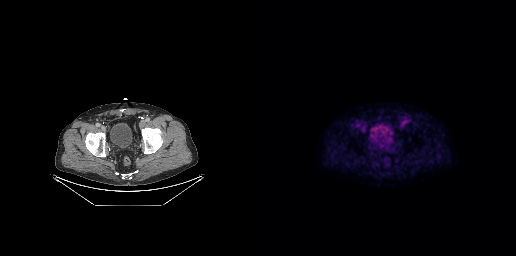
- Left: CT. Right: PSMA PET, same axial level, 18F-PSMA tracer
- acquired on GE Discovery 690
- PET matrix 256×256, 2.7 mm in-plane voxel size
Findings: No tumor lesions annotated on this slice.